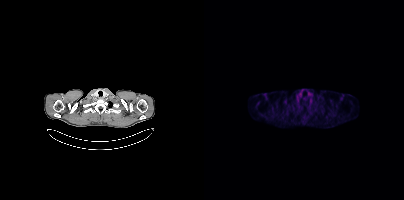
Negative for PSMA-avid disease on this slice. Two-panel axial: CT | PSMA PET, 18F tracer.